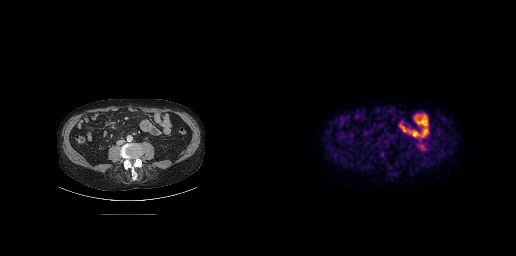
Left: CT. Right: PSMA PET, same axial level, [18F]PSMA-1007 tracer. Acquired on GE Discovery 690.
Coordinates are pixels of the whole 516×256 image, on the PET (right) panel. PSMA-avid tumor lesion bounding boxes:
| # | x0 | y0 | x1 | y1 |
|---|---|---|---|---|
| 1 | 380 | 152 | 384 | 157 |